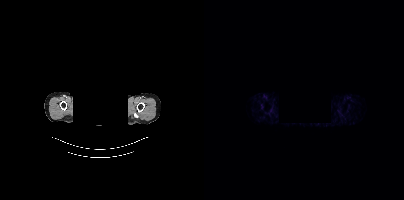
{"modality":"PSMA PET/CT","view":"axial","tracer":"68Ga","image_size":[404,200],"boxes_on":"pet_panel","coord_format":"x0,y0,x1,y1","de-identification":"privacy mask over head","psma_avid_lesions":false}